Left: CT. Right: PSMA PET, same axial level, [18F]PSMA-1007 tracer. Acquired on Siemens Biograph mCT Flow 20. Slice position z = -1388 mm.
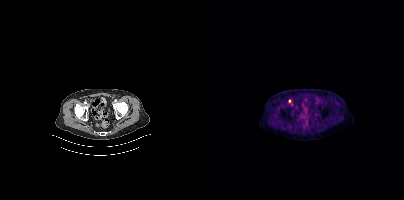
Coordinates are pixels of the whole 404×200 image, on the PET (right) panel. Small PSMA-avid focus (2 to 4 PET voxels across) near (center x, center y): (289, 101).